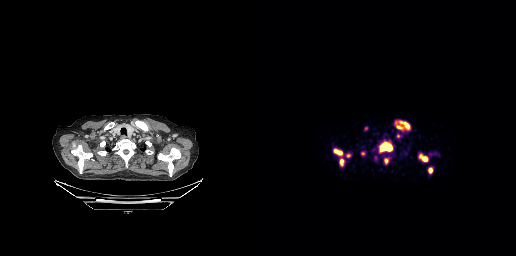
Coordinates are pixels of the whole 516×256 image, on the PET (right) panel. PSMA-avid tumor lesion bounding boxes (x1, y1, x2, y2): x1=397 y1=121 x2=410 y2=130 | x1=380 y1=143 x2=392 y2=151 | x1=422 y1=157 x2=427 y2=161 | x1=384 y1=158 x2=388 y2=164 | x1=334 y1=150 x2=341 y2=154 | x1=428 y1=168 x2=432 y2=173 | x1=340 y1=159 x2=343 y2=165 | x1=361 y1=152 x2=365 y2=155. Small PSMA-avid foci (2 to 4 PET voxels across) near (center x, center y): (398, 136) | (347, 155) | (365, 128).